- Paired axial CT (left) and PSMA PET (right), 18F tracer
- slice 239 of 444
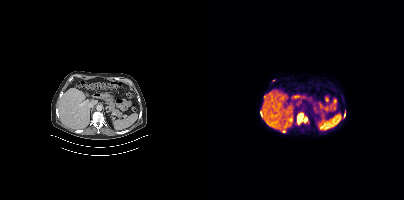
Findings: Coordinates are pixels of the whole 404×200 image, on the PET (right) panel. PSMA-avid tumor lesion bounding box (x0, y0)-(x1, y1): (297, 114)-(307, 123).